Paired axial CT (left) and PSMA PET (right), 18F tracer. PET matrix 200×200, 4.1 mm in-plane voxel size.
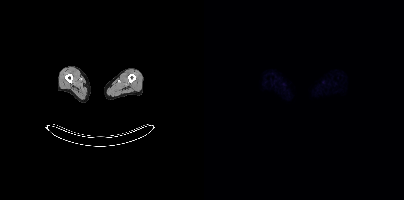
No PSMA-avid tumor lesions on this slice.